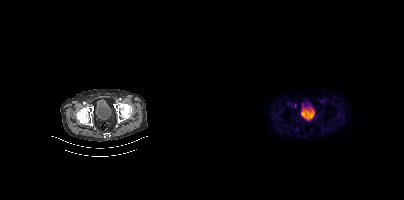
{"modality":"PSMA PET/CT","view":"axial","tracer":"[18F]PSMA-1007","image_size":[404,200],"boxes_on":"pet_panel","coord_format":"x0,y0,x1,y1","lesion_bboxes":[],"small_foci_centers":[[295,105]]}